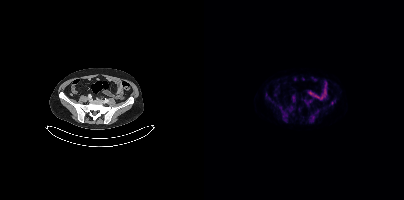
Coordinates are pixels of the whole 404×200 image, on the PET (right) panel. (showing 2 of 3 foci) Small PSMA-avid foci (2 to 4 PET voxels across) near (center x, center y): (285, 115) / (332, 103). Paired axial CT (left) and PSMA PET (right), [18F]PSMA-1007 tracer. PET matrix 200×200, 4.1 mm in-plane voxel size.